Technique: Paired axial CT (left) and PSMA PET (right), 68Ga-PSMA tracer. slice position z = -246 mm.
Note: A rectangle over the head was blacked out to remove identifiable facial features.
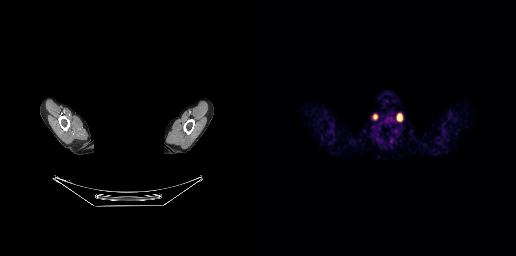
Findings: Negative for PSMA-avid disease on this slice.